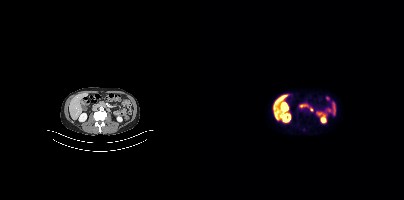
No tumor lesions annotated on this slice. Paired axial CT (left) and PSMA PET (right), 18F-PSMA tracer. Slice 154 of 377. PET matrix 200×200, 4.1 mm in-plane voxel size.